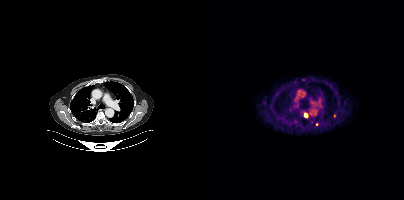
Coordinates are pixels of the whole 404×200 image, on the PET (right) panel. PSMA-avid tumor lesion bounding box (x0, y0)-(x1, y1): (304, 112)-(308, 117). Small PSMA-avid foci (2 to 4 PET voxels across) near (center x, center y): (334, 115) | (317, 124).